- Two-panel axial: CT | PSMA PET, [18F]PSMA-1007 tracer
- acquired on Siemens Biograph mCT Flow 20
- PET matrix 200×200, 4.1 mm in-plane voxel size
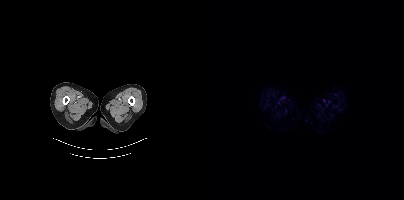
Findings: No tumor lesions annotated on this slice.